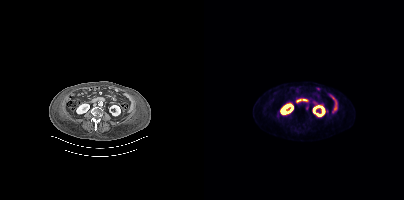
Coordinates are pixels of the whole 404×200 image, on the PET (right) panel. Small PSMA-avid focus (2 to 4 PET voxels across) near (center x, center y): (307, 108).